modality: PSMA PET/CT | tracer: 18F | view: axial | PET matrix: 200×200
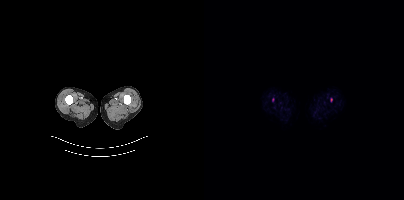
Coordinates are pixels of the whole 404×200 image, on the PET (right) panel. (showing 1 of 2 foci) Small PSMA-avid focus (2 to 4 PET voxels across) near (center x, center y): (331, 99).